- Paired axial CT (left) and PSMA PET (right), 68Ga tracer
- slice position z = -905 mm
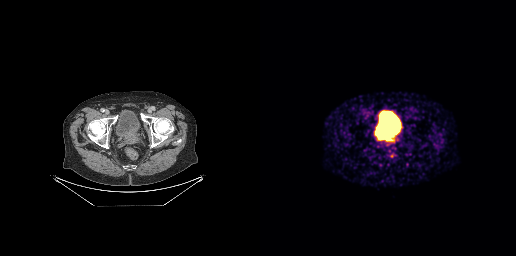
Findings: Coordinates are pixels of the whole 516×256 image, on the PET (right) panel. PSMA-avid tumor lesion bounding box (x0, y0)-(x1, y1): (377, 132)-(395, 143).